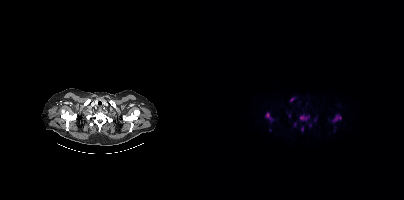
- Two-panel axial: CT | PSMA PET, 18F-PSMA tracer
Findings: Coordinates are pixels of the whole 404×200 image, on the PET (right) panel. (showing 9 of 10 foci) PSMA-avid tumor lesion bounding boxes (x1, y1, x2, y2): x1=265 y1=112 x2=273 y2=122; x1=299 y1=114 x2=309 y2=120; x1=332 y1=114 x2=341 y2=122; x1=290 y1=97 x2=294 y2=101; x1=302 y1=127 x2=303 y2=131. Small PSMA-avid foci (2 to 4 PET voxels across) near (center x, center y): (294, 124); (289, 115); (270, 130); (309, 125).